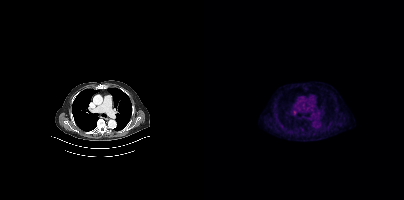
Findings: Coordinates are pixels of the whole 404×200 image, on the PET (right) panel. Small PSMA-avid focus (2 to 4 PET voxels across) near (center x, center y): (294, 111).
Technique: Paired axial CT (left) and PSMA PET (right), 18F-PSMA tracer. slice position z = -1002 mm. PET matrix 200×200, 4.1 mm in-plane voxel size.